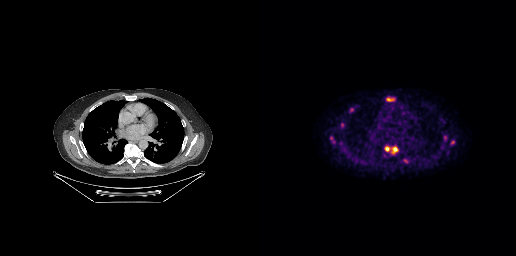
modality: PSMA PET/CT | tracer: [18F]PSMA-1007 | view: axial
Coordinates are pixels of the whole 516×256 image, on the PET (right) panel. (showing 4 of 6 foci) PSMA-avid tumor lesion bounding boxes (x0, y0)-(x1, y1): (392, 147)-(397, 153) | (387, 98)-(393, 101) | (385, 147)-(389, 151). Small PSMA-avid focus (2 to 4 PET voxels across) near (center x, center y): (452, 142).